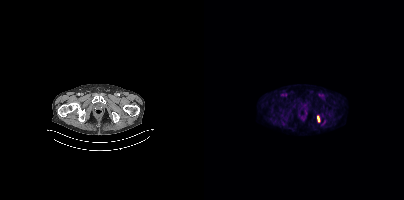
{"modality":"PSMA PET/CT","view":"axial","tracer":"[18F]PSMA-1007","image_size":[404,200],"boxes_on":"pet_panel","coord_format":"x0,y0,x1,y1","lesion_bboxes":[[317,116,319,121]]}